modality: PSMA PET/CT | tracer: 18F | view: axial
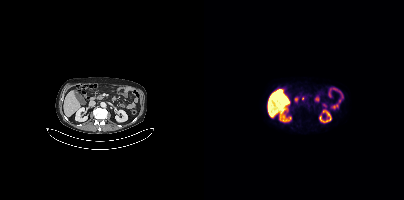
Negative for PSMA-avid disease on this slice.